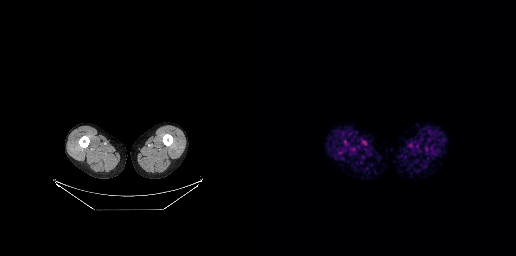
{"modality":"PSMA PET/CT","view":"axial","tracer":"18F","image_size":[516,256],"boxes_on":"pet_panel","coord_format":"x0,y0,x1,y1","psma_avid_lesions":false}